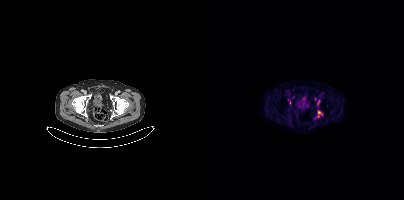
Coordinates are pixels of the whole 404×200 image, on the PET (right) panel. (showing 3 of 6 foci) PSMA-avid tumor lesion bounding box (x0,y0,x1,y1): [317,100,319,104]. Small PSMA-avid foci (2 to 4 PET voxels across) near (center x, center y): (319, 112) (318, 116).